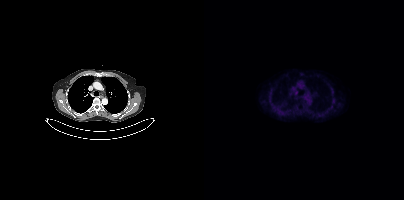
Coordinates are pixels of the whole 404×200 image, on the PET (right) panel. Small PSMA-avid focus (2 to 4 PET voxels across) near (center x, center y): (296, 92).